modality: PSMA PET/CT | tracer: [18F]PSMA-1007 | view: axial
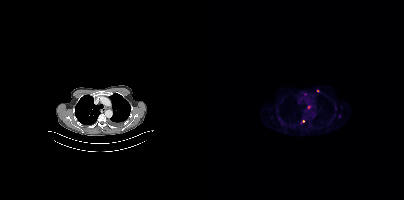
Coordinates are pixels of the whole 404×200 image, on the PET (right) panel. Small PSMA-avid foci (2 to 4 PET voxels across) near (center x, center y): (308, 106) | (302, 122) | (317, 90) | (335, 108).